Two-panel axial: CT | PSMA PET, 68Ga tracer.
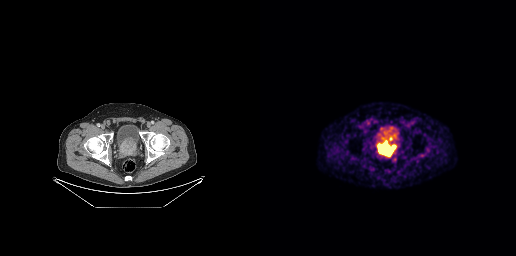
Coordinates are pixels of the whole 516×256 image, on the PET (right) panel. PSMA-avid tumor lesion bounding boxes:
| # | x0 | y0 | x1 | y1 |
|---|---|---|---|---|
| 1 | 378 | 141 | 395 | 156 |
| 2 | 388 | 137 | 393 | 141 |